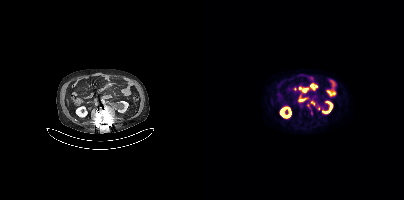
{"modality":"PSMA PET/CT","view":"axial","tracer":"18F-PSMA","image_size":[404,200],"boxes_on":"pet_panel","coord_format":"x0,y0,x1,y1","lesion_bboxes":[[306,104,312,114],[311,84,316,89],[303,88,307,92],[311,101,314,105]],"small_foci_centers":[[300,88],[295,89],[301,106]]}